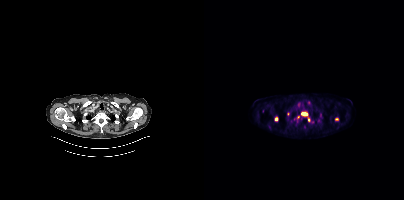
Coordinates are pixels of the whole 404×200 image, on the PET (right) panel. (showing 4 of 5 foci) PSMA-avid tumor lesion bounding boxes (x0, y0)-(x1, y1): (301, 112)-(310, 121) | (275, 117)-(278, 121). Small PSMA-avid foci (2 to 4 PET voxels across) near (center x, center y): (336, 119) | (298, 117).